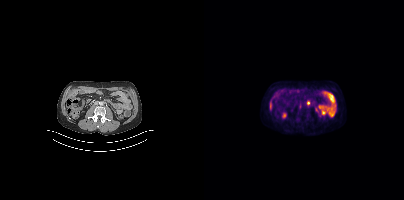
Coordinates are pixels of the whole 404×200 image, on the PET (right) panel. Small PSMA-avid foci (2 to 4 PET voxels across) near (center x, center y): (308, 102); (300, 106). Two-panel axial: CT | PSMA PET, [18F]PSMA-1007 tracer. Slice 182 of 429.